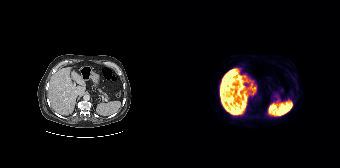
Only PSMA-avid lesion pieces thinner than 2 PET voxels on this slice (not listed).